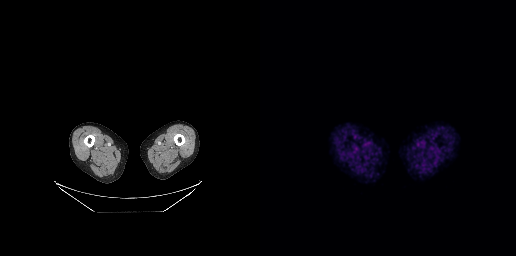
Negative for PSMA-avid disease on this slice. Paired axial CT (left) and PSMA PET (right), 68Ga-PSMA tracer. Acquired on GE Discovery 690. Slice 21 of 263. PET matrix 256×256, 2.7 mm in-plane voxel size.